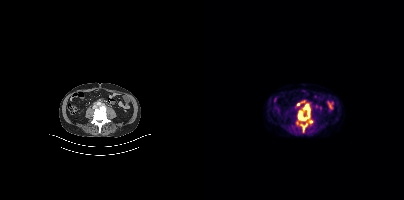
modality: PSMA PET/CT | tracer: 18F | view: axial
Coordinates are pixels of the whole 404×200 image, on the PET (right) panel. (showing 4 of 5 foci) PSMA-avid tumor lesion bounding boxes (x0, y0)-(x1, y1): (298, 104)-(309, 120) / (301, 123)-(307, 131). Small PSMA-avid foci (2 to 4 PET voxels across) near (center x, center y): (310, 121) / (298, 104).